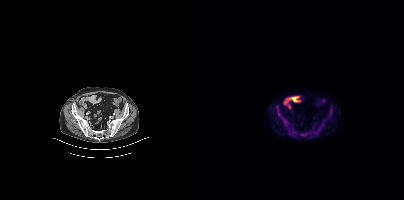
Two-panel axial: CT | PSMA PET, 18F tracer. Acquired on Siemens Biograph mCT Flow 20. Slice position z = -1494 mm.
Coordinates are pixels of the whole 404×200 image, on the PET (right) panel. PSMA-avid tumor lesion bounding boxes:
| # | x0 | y0 | x1 | y1 |
|---|---|---|---|---|
| 1 | 282 | 118 | 289 | 127 |
| 2 | 276 | 105 | 281 | 116 |
| 3 | 300 | 133 | 308 | 136 |
| 4 | 328 | 108 | 332 | 118 |